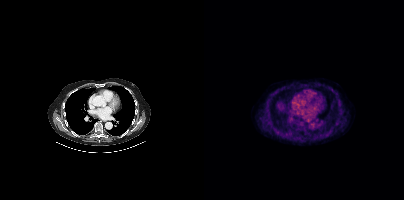
Two-panel axial: CT | PSMA PET, [18F]PSMA-1007 tracer. Slice position z = -451 mm. PET matrix 200×200, 4.1 mm in-plane voxel size. No PSMA-avid tumor lesions on this slice.